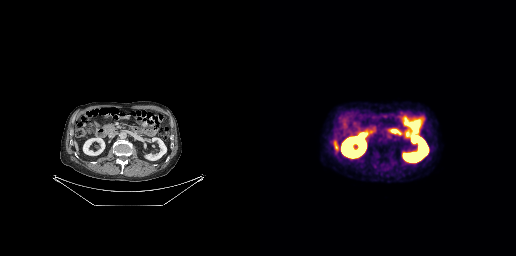
Negative for PSMA-avid disease on this slice.
modality: PSMA PET/CT | tracer: 18F | view: axial